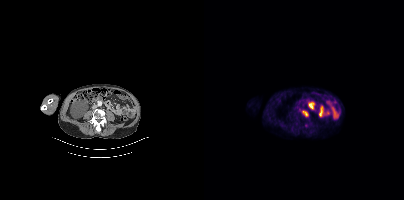
- Paired axial CT (left) and PSMA PET (right), 18F-PSMA tracer
- acquired on Siemens Biograph mCT Flow 20
- slice position z = -90 mm
Findings: Coordinates are pixels of the whole 404×200 image, on the PET (right) panel. PSMA-avid tumor lesion bounding box (x0, y0)-(x1, y1): (302, 110)-(308, 116). Small PSMA-avid focus (2 to 4 PET voxels across) near (center x, center y): (299, 110).